- Left: CT. Right: PSMA PET, same axial level, [18F]PSMA-1007 tracer
- acquired on Siemens Biograph mCT Flow 20
- slice position z = -1362 mm
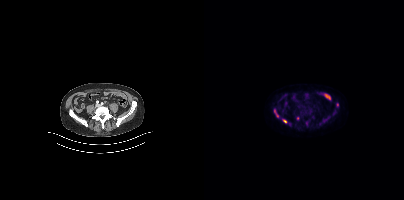
Findings: Coordinates are pixels of the whole 404×200 image, on the PET (right) panel. PSMA-avid tumor lesion bounding box (x0, y0)-(x1, y1): (283, 120)-(290, 125). Small PSMA-avid foci (2 to 4 PET voxels across) near (center x, center y): (277, 115) | (298, 118) | (324, 120) | (274, 110) | (337, 104).